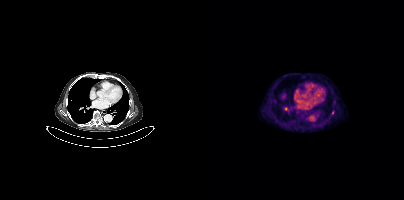
- Paired axial CT (left) and PSMA PET (right), [18F]PSMA-1007 tracer
Findings: Coordinates are pixels of the whole 404×200 image, on the PET (right) panel. (showing 1 of 2 foci) Small PSMA-avid focus (2 to 4 PET voxels across) near (center x, center y): (332, 112).